Technique: Paired axial CT (left) and PSMA PET (right), 18F-PSMA tracer.
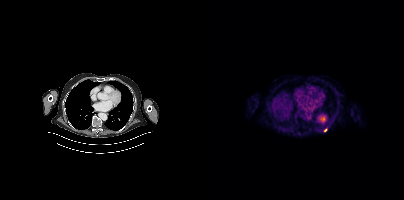
Findings: Coordinates are pixels of the whole 404×200 image, on the PET (right) panel. Small PSMA-avid focus (2 to 4 PET voxels across) near (center x, center y): (325, 130).